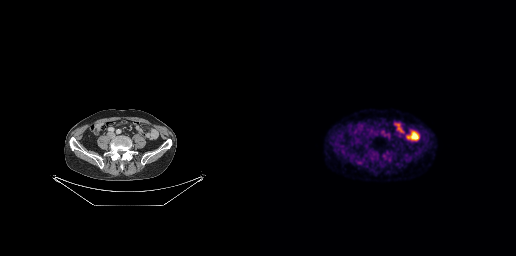
Technique: Paired axial CT (left) and PSMA PET (right), [18F]PSMA-1007 tracer. PET matrix 256×256, 2.7 mm in-plane voxel size.
Findings: Only PSMA-avid lesion pieces thinner than 2 PET voxels on this slice (not listed).